Paired axial CT (left) and PSMA PET (right), [18F]PSMA-1007 tracer. Acquired on Siemens Biograph mCT Flow 20. Slice position z = -496 mm.
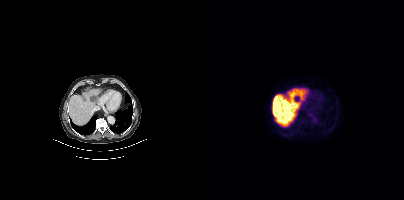
No tumor lesions annotated on this slice.